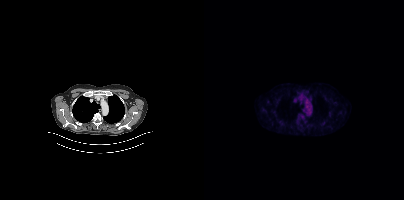
Findings: This slice has no annotated PSMA-avid lesion.
Technique: Left: CT. Right: PSMA PET, same axial level, 18F-PSMA tracer. acquired on Siemens Biograph mCT Flow 20. PET matrix 200×200, 4.1 mm in-plane voxel size.